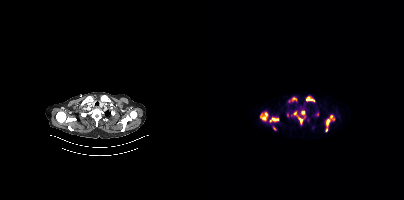
modality: PSMA PET/CT | tracer: [68Ga]Ga-PSMA-11 | view: axial | PET matrix: 200×200
Coordinates are pixels of the whole 404×200 image, on the PET (right) panel. PSMA-avid tumor lesion bounding boxes (x1, y1, x2, y2): x1=294 y1=111 x2=305 y2=123; x1=325 y1=115 x2=334 y2=131; x1=261 y1=112 x2=267 y2=120; x1=306 y1=96 x2=314 y2=101; x1=270 y1=117 x2=278 y2=121; x1=288 y1=97 x2=296 y2=102; x1=315 y1=112 x2=319 y2=116. Small PSMA-avid focus (2 to 4 PET voxels across) near (center x, center y): (274, 127).